Two-panel axial: CT | PSMA PET, 18F tracer. PET matrix 256×256, 2.7 mm in-plane voxel size.
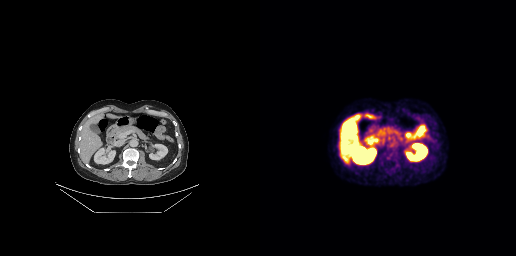
No tumor lesions annotated on this slice.